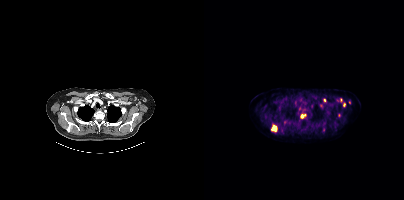
{"modality":"PSMA PET/CT","view":"axial","tracer":"[18F]PSMA-1007","image_size":[404,200],"boxes_on":"pet_panel","coord_format":"x0,y0,x1,y1","partial":true,"lesion_bboxes":[[272,125,276,131],[301,114,305,118]],"small_foci_centers":[[344,104],[324,129],[285,122],[324,100],[320,104],[349,102]]}